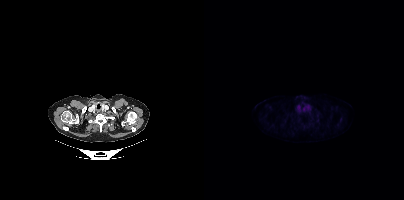
Two-panel axial: CT | PSMA PET, 18F-PSMA tracer. PET matrix 200×200, 4.1 mm in-plane voxel size. Negative for PSMA-avid disease on this slice.